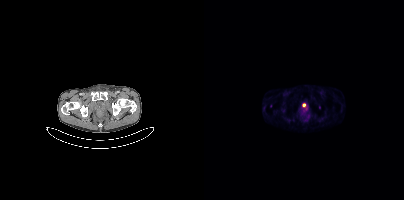
Two-panel axial: CT | PSMA PET, 68Ga tracer. Slice 49 of 409. PET matrix 200×200, 4.1 mm in-plane voxel size. Coordinates are pixels of the whole 404×200 image, on the PET (right) panel. (showing 2 of 3 foci) Small PSMA-avid foci (2 to 4 PET voxels across) near (center x, center y): (270, 106); (307, 108).